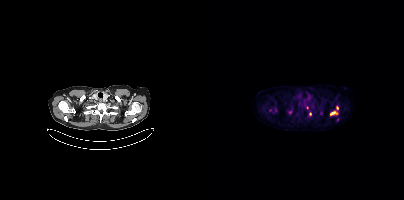
{"modality":"PSMA PET/CT","view":"axial","tracer":"18F-PSMA","image_size":[404,200],"boxes_on":"pet_panel","coord_format":"x0,y0,x1,y1","partial":true,"lesion_bboxes":[[330,112,337,114]],"small_foci_centers":[[290,112],[310,113],[337,107]]}